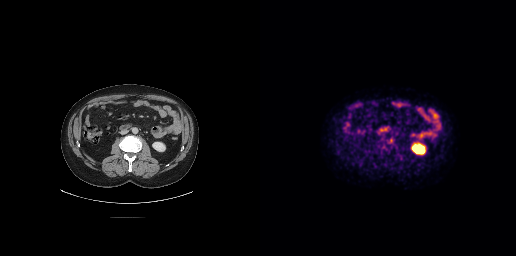
Only PSMA-avid lesion pieces thinner than 2 PET voxels on this slice (not listed).